modality: PSMA PET/CT | tracer: 68Ga-PSMA | view: axial
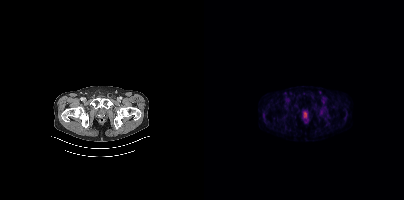
Coordinates are pixels of the whole 404×200 image, on the PET (right) panel. PSMA-avid tumor lesion bounding box (x1, y1, x2, y2): x1=304 y1=112 x2=306 y2=116.